Left: CT. Right: PSMA PET, same axial level, 18F-PSMA tracer. Slice 96 of 401. PET matrix 200×200, 4.1 mm in-plane voxel size.
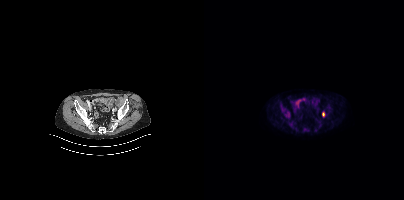
Coordinates are pixels of the whole 404×200 image, on the PET (right) panel. PSMA-avid tumor lesion bounding box (x0, y0)-(x1, y1): (322, 112)-(324, 116).